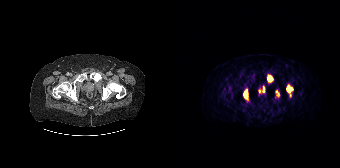
{"modality":"PSMA PET/CT","view":"axial","tracer":"68Ga-PSMA","image_size":[340,168],"boxes_on":"pet_panel","coord_format":"x0,y0,x1,y1","partial":true,"lesion_bboxes":[[243,88,248,100],[267,75,272,81],[286,85,292,92],[263,87,264,92]],"small_foci_centers":[[278,94]]}